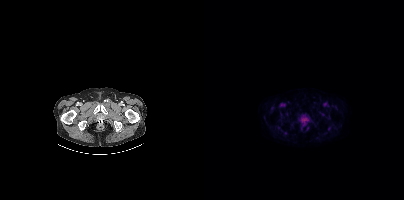
No tumor lesions annotated on this slice.